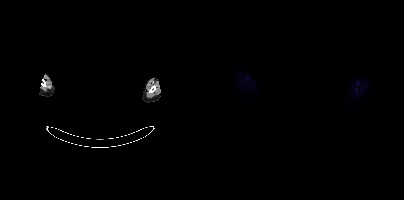
{"modality":"PSMA PET/CT","view":"axial","tracer":"[18F]PSMA-1007","image_size":[404,200],"boxes_on":"pet_panel","coord_format":"x0,y0,x1,y1","de-identification":"privacy mask over head","psma_avid_lesions":false}